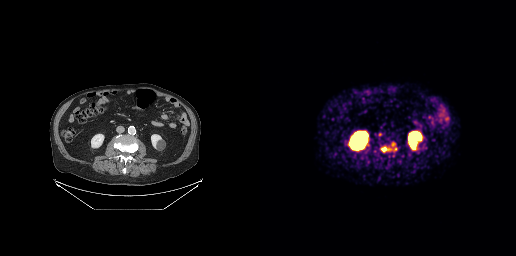
Technique: Left: CT. Right: PSMA PET, same axial level, 68Ga tracer. PET matrix 256×256, 2.7 mm in-plane voxel size.
Findings: Coordinates are pixels of the whole 516×256 image, on the PET (right) panel. (showing 3 of 4 foci) PSMA-avid tumor lesion bounding box (x0, y0)-(x1, y1): (381, 146)-(390, 152). Small PSMA-avid foci (2 to 4 PET voxels across) near (center x, center y): (393, 144); (395, 148).